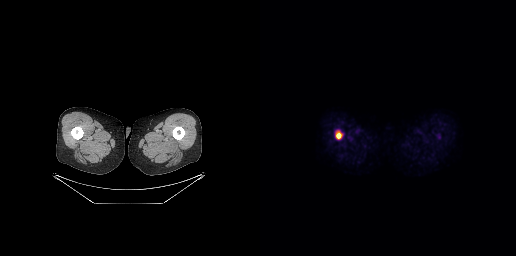
Technique: Left: CT. Right: PSMA PET, same axial level, 18F tracer. acquired on GE Discovery 690. slice position z = -884 mm. PET matrix 256×256, 2.7 mm in-plane voxel size.
Findings: Coordinates are pixels of the whole 516×256 image, on the PET (right) panel. PSMA-avid tumor lesion bounding box (x1, y1, x2, y2): x1=336 y1=131 x2=342 y2=139.